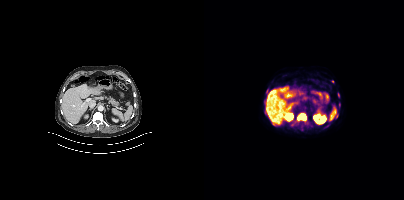
modality: PSMA PET/CT | tracer: 18F-PSMA | view: axial
Coordinates are pixels of the whole 404×200 image, on the PET (right) panel. (showing 4 of 5 foci) PSMA-avid tumor lesion bounding boxes (x0, y0)-(x1, y1): (297, 113)-(306, 121) | (266, 89)-(268, 93). Small PSMA-avid foci (2 to 4 PET voxels across) near (center x, center y): (336, 115) | (338, 94).